Technique: Left: CT. Right: PSMA PET, same axial level, [18F]PSMA-1007 tracer. acquired on Siemens Biograph mCT Flow 20. slice 63 of 444.
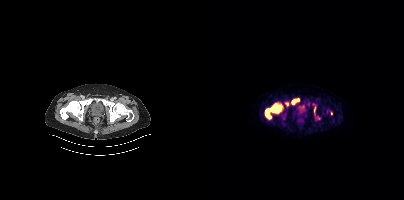
Findings: Coordinates are pixels of the whole 404×200 image, on the PET (right) panel. (showing 5 of 6 foci) PSMA-avid tumor lesion bounding boxes (x0, y0)-(x1, y1): (265, 103)-(282, 118); (292, 99)-(296, 104). Small PSMA-avid foci (2 to 4 PET voxels across) near (center x, center y): (298, 99); (287, 104); (331, 113).